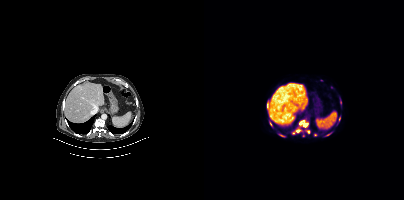
Coordinates are pixels of the whole 404×200 image, on the PET (right) panel. PSMA-avid tumor lesion bounding boxes (partial; 1 more focus not listed):
| # | x0 | y0 | x1 | y1 |
|---|---|---|---|---|
| 1 | 299 | 120 | 307 | 126 |
| 2 | 270 | 122 | 272 | 126 |
| 3 | 267 | 101 | 268 | 105 |
Small PSMA-avid foci (2 to 4 PET voxels across) near (center x, center y): (297, 131); (339, 118); (308, 131); (328, 134); (281, 135); (315, 134).
Paired axial CT (left) and PSMA PET (right), 18F-PSMA tracer. Acquired on Siemens Biograph mCT Flow 20. Slice 204 of 367.